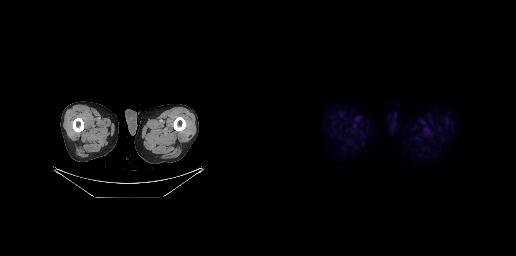
{"image_size":[516,256],"boxes_on":"pet_panel","coord_format":"x0,y0,x1,y1","psma_avid_lesions":false,"modality":"PSMA PET/CT","view":"axial","tracer":"18F"}